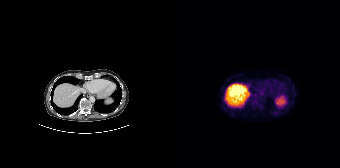
Left: CT. Right: PSMA PET, same axial level, 18F tracer. Slice position z = -883 mm. PET matrix 168×168, 4.1 mm in-plane voxel size. Negative for PSMA-avid disease on this slice.